Technique: Paired axial CT (left) and PSMA PET (right), [18F]PSMA-1007 tracer. PET matrix 200×200, 4.1 mm in-plane voxel size.
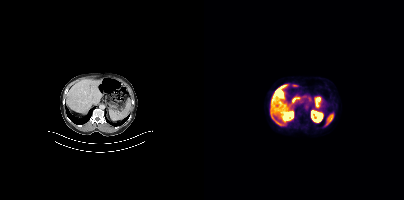
Findings: Negative for PSMA-avid disease on this slice.